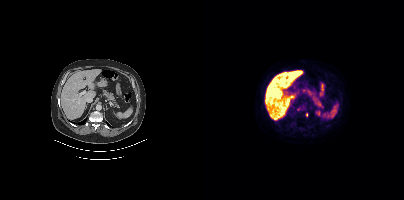
Coordinates are pixels of the whole 404×200 image, on the PET (right) panel. PSMA-avid tumor lesion bounding box (x0,y0,x1,y1): [296,107,300,111]. Small PSMA-avid focus (2 to 4 PET voxels across) near (center x, center y): (306, 114).